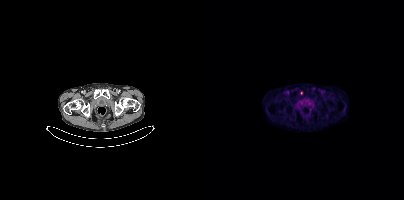
Coordinates are pixels of the whole 404×200 image, on the PET (right) panel. Small PSMA-avid focus (2 to 4 PET voxels across) near (center x, center y): (301, 93).